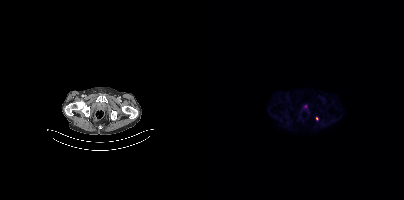
Coordinates are pixels of the whole 404×200 image, on the PET (right) panel. Small PSMA-avid focus (2 to 4 PET voxels across) near (center x, center y): (316, 118).